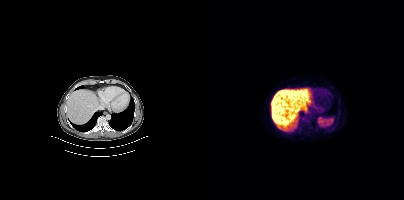
Findings: This slice has no annotated PSMA-avid lesion.
Technique: Left: CT. Right: PSMA PET, same axial level, 18F tracer. PET matrix 200×200, 4.1 mm in-plane voxel size.